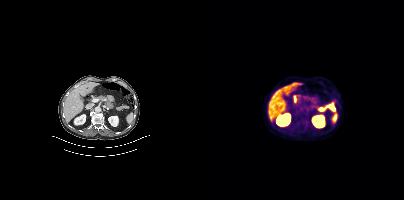
- Paired axial CT (left) and PSMA PET (right), 18F-PSMA tracer
- acquired on Siemens Biograph mCT Flow 20
- slice position z = 250 mm
Findings: Negative for PSMA-avid disease on this slice.